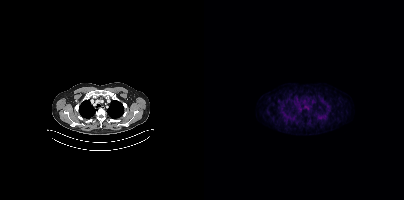
No tumor lesions annotated on this slice.
modality: PSMA PET/CT | tracer: 68Ga | view: axial | PET matrix: 200×200